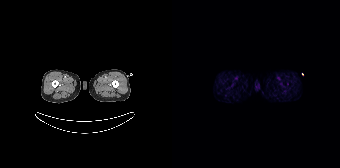
Left: CT. Right: PSMA PET, same axial level, 68Ga-PSMA tracer. Slice 14 of 195. PET matrix 168×168, 4.1 mm in-plane voxel size. Only PSMA-avid lesion pieces thinner than 2 PET voxels on this slice (not listed).